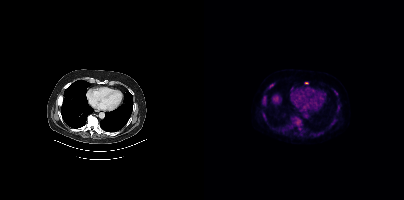
Technique: Left: CT. Right: PSMA PET, same axial level, 18F tracer. PET matrix 200×200, 4.1 mm in-plane voxel size.
Findings: Coordinates are pixels of the whole 404×200 image, on the PET (right) panel. PSMA-avid tumor lesion bounding boxes (x0, y0)-(x1, y1): (263, 98)-(265, 104); (269, 84)-(273, 87). Small PSMA-avid focus (2 to 4 PET voxels across) near (center x, center y): (306, 82).